- Left: CT. Right: PSMA PET, same axial level, 18F-PSMA tracer
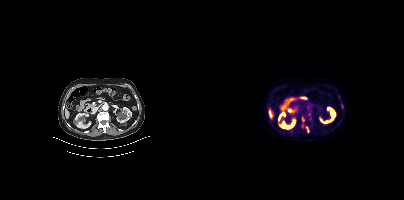
Findings: Coordinates are pixels of the whole 404×200 image, on the PET (right) panel. (showing 5 of 6 foci) PSMA-avid tumor lesion bounding boxes (x1, y1, x2, y2): x1=306 y1=126 x2=309 y2=132 | x1=302 y1=117 x2=304 y2=121 | x1=302 y1=123 x2=304 y2=128 | x1=341 y1=104 x2=343 y2=108. Small PSMA-avid focus (2 to 4 PET voxels across) near (center x, center y): (309, 114).